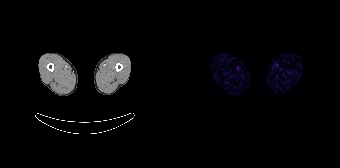
Findings: No tumor lesions annotated on this slice.
Technique: Left: CT. Right: PSMA PET, same axial level, 68Ga-PSMA tracer. slice position z = -980 mm. PET matrix 168×168, 4.1 mm in-plane voxel size.